modality: PSMA PET/CT | tracer: 18F | view: axial
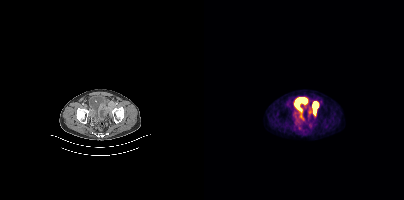
Coordinates are pixels of the whole 404×200 image, on the PET (right) panel. PSMA-avid tumor lesion bounding box (x0, y0)-(x1, y1): (313, 102)-(318, 113).